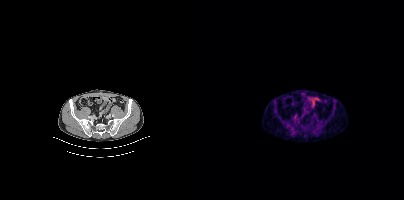
{"image_size":[404,200],"boxes_on":"pet_panel","coord_format":"x0,y0,x1,y1","psma_avid_lesions":false,"modality":"PSMA PET/CT","view":"axial","tracer":"18F"}